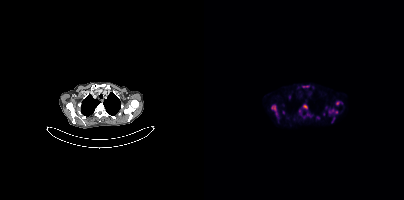
Two-panel axial: CT | PSMA PET, [18F]PSMA-1007 tracer.
Coordinates are pixels of the whole 404×200 image, on the PET (right) panel. PSMA-avid tumor lesion bounding boxes (partial; 6 more foci not listed):
| # | x0 | y0 | x1 | y1 |
|---|---|---|---|---|
| 1 | 271 | 105 | 277 | 115 |
| 2 | 329 | 109 | 337 | 113 |
| 3 | 303 | 105 | 307 | 109 |
Small PSMA-avid foci (2 to 4 PET voxels across) near (center x, center y): (337, 103); (299, 110); (318, 117).